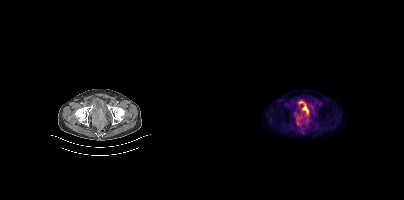
Negative for PSMA-avid disease on this slice. Two-panel axial: CT | PSMA PET, 18F-PSMA tracer. Acquired on Siemens Biograph mCT Flow 20. Slice 71 of 387. PET matrix 200×200, 4.1 mm in-plane voxel size.